modality: PSMA PET/CT | tracer: 18F-PSMA | view: axial | redaction: rectangular block over head set to black
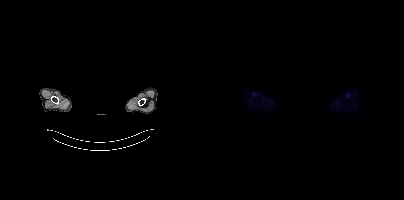
Negative for PSMA-avid disease on this slice.